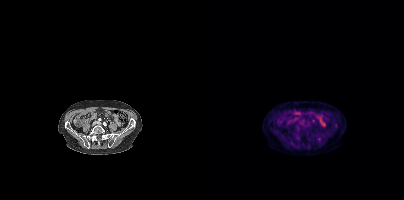
Coordinates are pixels of the whole 404×200 image, on the PET (right) panel. (showing 2 of 4 foci) Small PSMA-avid foci (2 to 4 PET voxels across) near (center x, center y): (335, 125) / (297, 128).